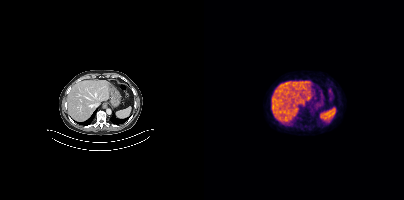
Findings: Negative for PSMA-avid disease on this slice.
- Paired axial CT (left) and PSMA PET (right), [68Ga]Ga-PSMA-11 tracer
- slice position z = -1388 mm